- Left: CT. Right: PSMA PET, same axial level, 18F tracer
- slice position z = -291 mm
- PET matrix 256×256, 2.7 mm in-plane voxel size
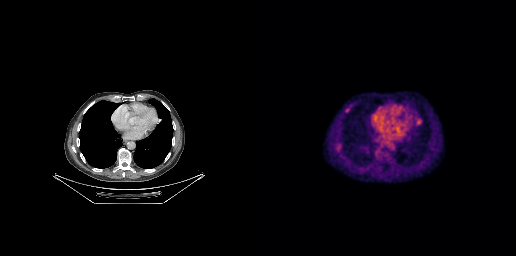
Findings: Coordinates are pixels of the whole 516×256 image, on the PET (right) panel. (showing 1 of 2 foci) PSMA-avid tumor lesion bounding box (x0,y0,x1,y1): [345,104,352,112].